- an anonymization step blacked out a rectangle over the head in this scan
- Left: CT. Right: PSMA PET, same axial level, [18F]PSMA-1007 tracer
- slice 411 of 411
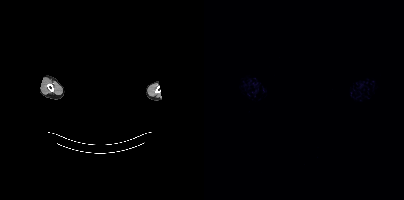
Findings: This slice has no annotated PSMA-avid lesion.